- Left: CT. Right: PSMA PET, same axial level, [18F]PSMA-1007 tracer
- acquired on Siemens Biograph mCT Flow 20
- slice position z = -1220 mm
- PET matrix 200×200, 4.1 mm in-plane voxel size
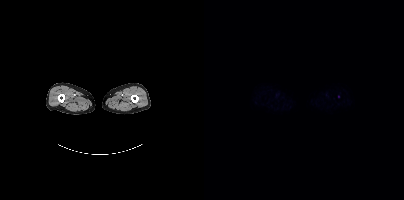
Findings: Coordinates are pixels of the whole 404×200 image, on the PET (right) panel. Small PSMA-avid focus (2 to 4 PET voxels across) near (center x, center y): (338, 96).